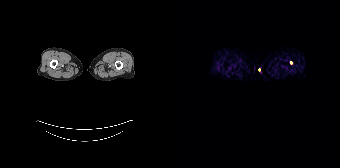
modality: PSMA PET/CT | tracer: 68Ga | view: axial | PET matrix: 168×168
Coordinates are pixels of the whole 340×168 image, on the PET (right) panel. Small PSMA-avid focus (2 to 4 PET voxels across) near (center x, center y): (291, 62).